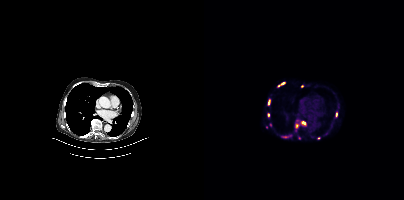
Technique: Paired axial CT (left) and PSMA PET (right), 68Ga-PSMA tracer. acquired on Siemens Biograph mCT Flow 20. slice position z = -1148 mm. PET matrix 200×200, 4.1 mm in-plane voxel size.
Findings: Coordinates are pixels of the whole 404×200 image, on the PET (right) panel. (showing 11 of 13 foci) PSMA-avid tumor lesion bounding box (x0, y0)-(x1, y1): (268, 100)-(269, 104). Small PSMA-avid foci (2 to 4 PET voxels across) near (center x, center y): (297, 125) / (336, 114) / (282, 83) / (268, 115) / (284, 136) / (302, 86) / (304, 122) / (278, 85) / (270, 124) / (318, 137).